Technique: Left: CT. Right: PSMA PET, same axial level, 18F tracer. acquired on Siemens Biograph mCT Flow 20. slice 223 of 444. PET matrix 200×200, 4.1 mm in-plane voxel size.
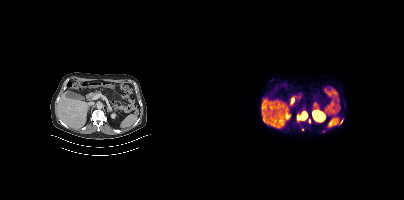
Findings: Coordinates are pixels of the whole 404×200 image, on the PET (right) panel. (showing 2 of 3 foci) PSMA-avid tumor lesion bounding box (x0, y0)-(x1, y1): (301, 112)-(307, 119). Small PSMA-avid focus (2 to 4 PET voxels across) near (center x, center y): (297, 118).